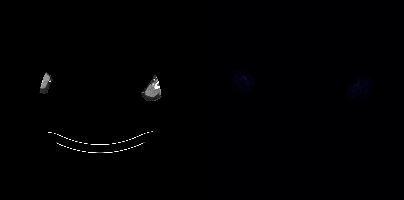
Left: CT. Right: PSMA PET, same axial level, 18F tracer. Acquired on Siemens Biograph mCT Flow 20. Any black rectangle over the head is a privacy mask, not anatomy. No PSMA-avid tumor lesions on this slice.